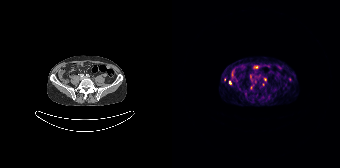
modality: PSMA PET/CT | tracer: 68Ga-PSMA | view: axial | PET matrix: 168×168
Coordinates are pixels of the whole 340×168 image, on the PET (right) panel. (showing 4 of 5 foci) Small PSMA-avid foci (2 to 4 PET voxels across) near (center x, center y): (251, 87); (224, 79); (229, 82); (263, 84).